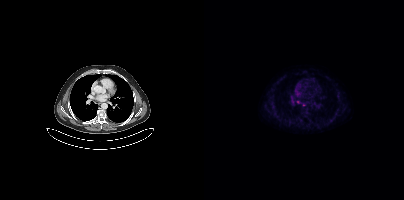
Left: CT. Right: PSMA PET, same axial level, 18F-PSMA tracer. PET matrix 200×200, 4.1 mm in-plane voxel size. Coordinates are pixels of the whole 404×200 image, on the PET (right) panel. PSMA-avid tumor lesion bounding box (x1, y1, x2, y2): x1=297 y1=101 x2=305 y2=106.